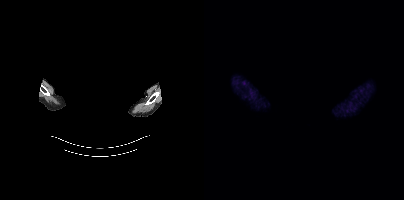
Findings: No PSMA-avid tumor lesions on this slice.
- face de-identified by blanking a block of the head
- Left: CT. Right: PSMA PET, same axial level, [68Ga]Ga-PSMA-11 tracer
- slice 377 of 405